Paired axial CT (left) and PSMA PET (right), 68Ga-PSMA tracer. Acquired on GE Discovery 690. PET matrix 256×256, 2.7 mm in-plane voxel size.
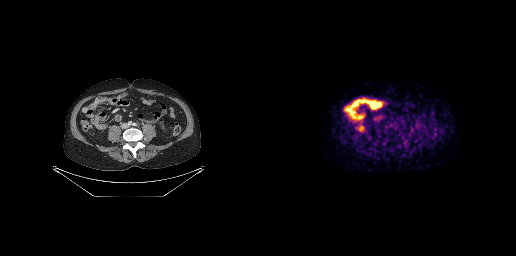
No tumor lesions annotated on this slice.